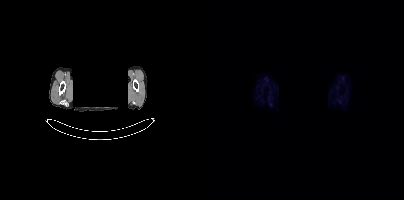
No PSMA-avid tumor lesions on this slice.
modality: PSMA PET/CT | tracer: 18F-PSMA | view: axial | de-identification: privacy mask over head